modality: PSMA PET/CT | tracer: 18F | view: axial
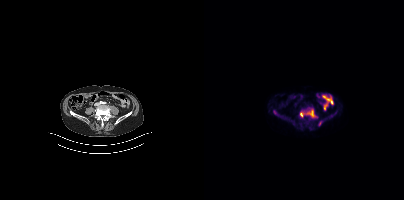
Coordinates are pixels of the whole 404×200 image, on the PET (right) panel. (showing 3 of 4 foci) PSMA-avid tumor lesion bounding boxes (x1, y1, x2, y2): x1=300 y1=109 x2=313 y2=117 | x1=273 y1=110 x2=276 y2=114. Small PSMA-avid focus (2 to 4 PET voxels across) near (center x, center y): (319, 123).